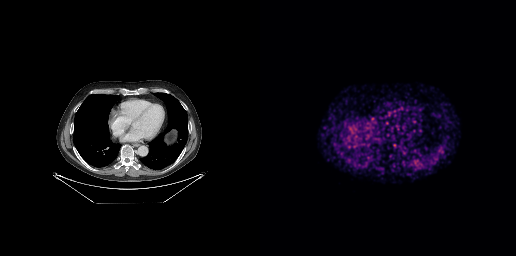
modality: PSMA PET/CT | tracer: 68Ga | view: axial
This slice has no annotated PSMA-avid lesion.